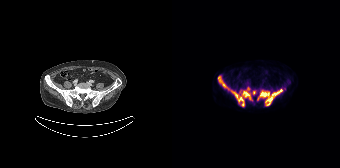
modality: PSMA PET/CT | tracer: [18F]PSMA-1007 | view: axial
Coordinates are pixels of the whole 340×168 image, on the PET (right) panel. PSMA-avid tumor lesion bounding boxes (x0,y0,x1,y1): [218,77,252,106], [257,89,282,105]. Small PSMA-avid focus (2 to 4 PET voxels across) near (center x, center y): (254, 92).